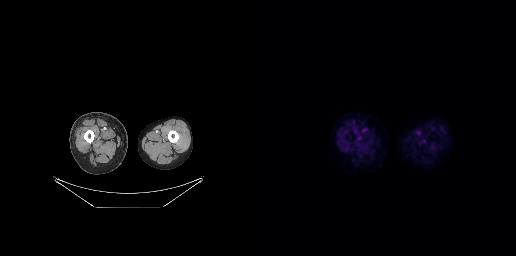
Left: CT. Right: PSMA PET, same axial level, 18F tracer. PET matrix 256×256, 2.7 mm in-plane voxel size. This slice has no annotated PSMA-avid lesion.